Technique: Left: CT. Right: PSMA PET, same axial level, 68Ga tracer. acquired on Siemens Biograph mCT Flow 20. slice 76 of 385.
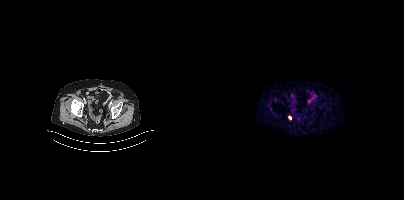
Findings: Coordinates are pixels of the whole 404×200 image, on the PET (right) panel. Small PSMA-avid focus (2 to 4 PET voxels across) near (center x, center y): (290, 117).